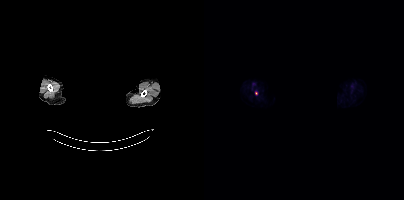
Findings: Coordinates are pixels of the whole 404×200 image, on the PET (right) panel. Small PSMA-avid focus (2 to 4 PET voxels across) near (center x, center y): (256, 93).
Technique: Two-panel axial: CT | PSMA PET, [18F]PSMA-1007 tracer. slice 366 of 389. PET matrix 200×200, 4.1 mm in-plane voxel size.
Note: Privacy masking over the head, with the pixels inside a rectangle set to black.